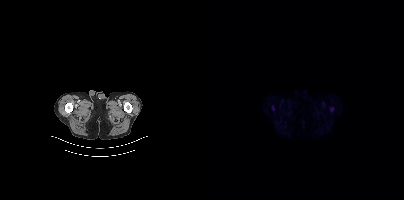
- Paired axial CT (left) and PSMA PET (right), 18F-PSMA tracer
- acquired on Siemens Biograph mCT Flow 20
Findings: Coordinates are pixels of the whole 404×200 image, on the PET (right) panel. Small PSMA-avid focus (2 to 4 PET voxels across) near (center x, center y): (331, 109).